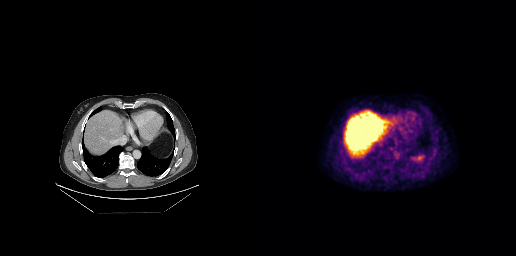
Paired axial CT (left) and PSMA PET (right), 18F-PSMA tracer. Acquired on GE Discovery 690. Slice position z = -275 mm. This slice has no annotated PSMA-avid lesion.